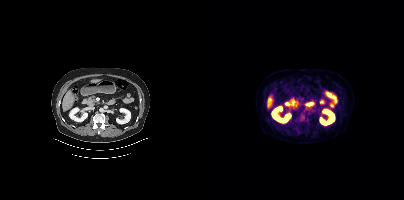
- Left: CT. Right: PSMA PET, same axial level, [18F]PSMA-1007 tracer
- acquired on Siemens Biograph mCT Flow 20
- slice 237 of 454
Findings: No tumor lesions annotated on this slice.